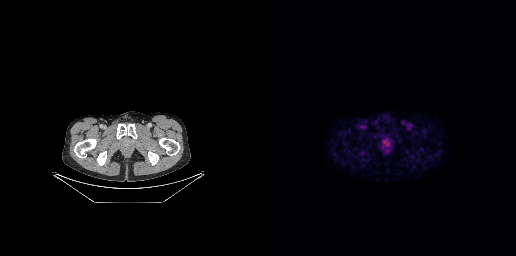
Two-panel axial: CT | PSMA PET, [18F]PSMA-1007 tracer. PET matrix 256×256, 2.7 mm in-plane voxel size.
Coordinates are pixels of the whole 516×256 image, on the PET (right) panel. PSMA-avid tumor lesion bounding boxes:
| # | x0 | y0 | x1 | y1 |
|---|---|---|---|---|
| 1 | 382 | 139 | 389 | 153 |